Two-panel axial: CT | PSMA PET, 18F tracer. Acquired on Siemens Biograph mCT Flow 20. Slice position z = -815 mm. PET matrix 200×200, 4.1 mm in-plane voxel size.
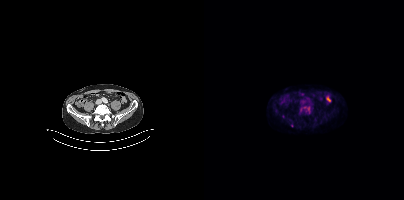
Coordinates are pixels of the whole 404×200 image, on the PET (right) panel. PSMA-avid tumor lesion bounding boxes (x1, y1, x2, y2): x1=307 y1=107 x2=309 y2=111; x1=299 y1=109 x2=301 y2=114. Small PSMA-avid foci (2 to 4 PET voxels across) near (center x, center y): (283, 116); (304, 107).